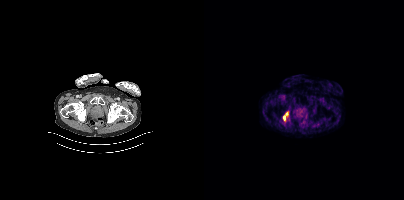
Findings: Coordinates are pixels of the whole 404×200 image, on the PET (right) panel. PSMA-avid tumor lesion bounding box (x0,y0,x1,y1): [283,112,288,120].
Technique: Left: CT. Right: PSMA PET, same axial level, [18F]PSMA-1007 tracer. acquired on Siemens Biograph mCT Flow 20. slice position z = -964 mm. PET matrix 200×200, 4.1 mm in-plane voxel size.